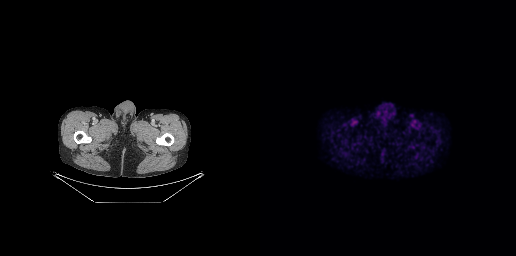
{"modality":"PSMA PET/CT","view":"axial","tracer":"[18F]PSMA-1007","image_size":[516,256],"boxes_on":"pet_panel","coord_format":"x0,y0,x1,y1","psma_avid_lesions":false}